Two-panel axial: CT | PSMA PET, 18F tracer. Acquired on Siemens Biograph mCT Flow 20. PET matrix 200×200, 4.1 mm in-plane voxel size.
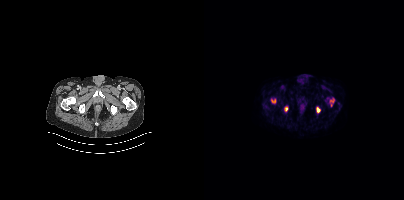
Coordinates are pixels of the whole 404×200 image, on the PET (right) panel. PSMA-avid tumor lesion bounding boxes (partial; 1 more focus not listed):
| # | x0 | y0 | x1 | y1 |
|---|---|---|---|---|
| 1 | 271 | 99 | 275 | 103 |
| 2 | 317 | 107 | 320 | 112 |
| 3 | 330 | 99 | 334 | 102 |
Small PSMA-avid focus (2 to 4 PET voxels across) near (center x, center y): (286, 108).